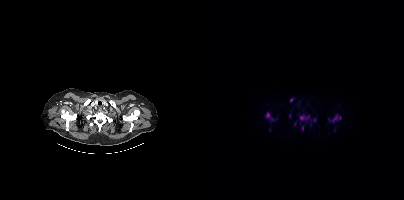
Findings: Coordinates are pixels of the whole 404×200 image, on the PET (right) panel. (showing 9 of 11 foci) PSMA-avid tumor lesion bounding boxes (x1, y1, x2, y2): x1=265 y1=112 x2=274 y2=121 / x1=299 y1=115 x2=309 y2=120 / x1=332 y1=115 x2=341 y2=122 / x1=302 y1=126 x2=303 y2=130. Small PSMA-avid foci (2 to 4 PET voxels across) near (center x, center y): (291, 99) / (314, 119) / (289, 116) / (294, 124) / (329, 119).
Technique: Left: CT. Right: PSMA PET, same axial level, [18F]PSMA-1007 tracer. slice position z = -1087 mm. PET matrix 200×200, 4.1 mm in-plane voxel size.